Paired axial CT (left) and PSMA PET (right), 18F-PSMA tracer. Acquired on Siemens Biograph mCT Flow 20. PET matrix 200×200, 4.1 mm in-plane voxel size.
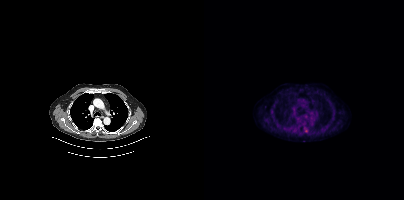
Coordinates are pixels of the whole 404×200 image, on the PET (right) panel. Small PSMA-avid focus (2 to 4 PET voxels across) near (center x, center y): (306, 130).